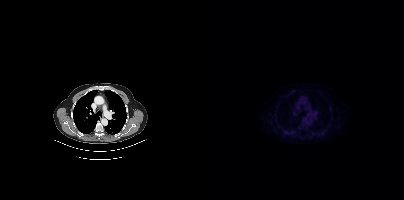
Two-panel axial: CT | PSMA PET, 18F tracer. Acquired on Siemens Biograph mCT Flow 20. Slice 299 of 405. PET matrix 200×200, 4.1 mm in-plane voxel size. No PSMA-avid tumor lesions on this slice.